Head region blanked for anonymization (face removed).
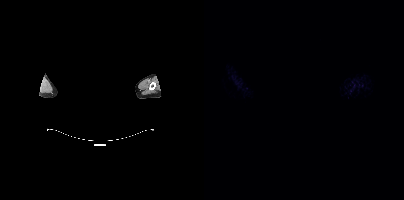
No PSMA-avid tumor lesions on this slice.